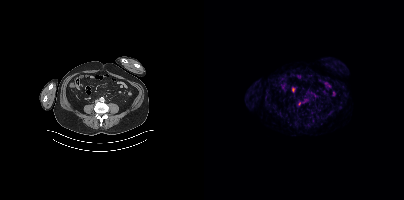
modality: PSMA PET/CT | tracer: 68Ga-PSMA | view: axial
Only PSMA-avid lesion pieces thinner than 2 PET voxels on this slice (not listed).